modality: PSMA PET/CT | tracer: [18F]PSMA-1007 | view: axial | PET matrix: 200×200
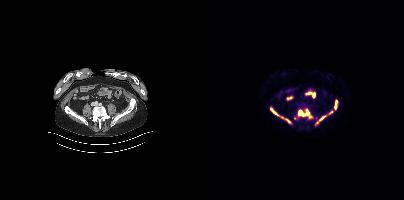
Coordinates are pixels of the whole 404×200 image, on the PET (right) panel. (showing 6 of 7 foci) PSMA-avid tumor lesion bounding boxes (x0,y0,x1,y1): [298,109,312,119] [315,111,332,125] [270,108,278,115] [334,100,337,108] [286,119,290,122]. Small PSMA-avid focus (2 to 4 PET voxels across) near (center x, center y): (294, 118).